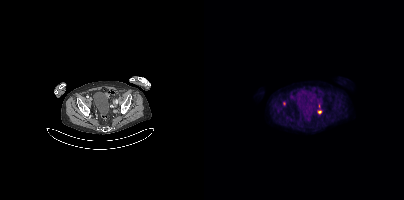
Coordinates are pixels of the whole 404×200 image, on the PET (right) panel. Small PSMA-avid foci (2 to 4 PET voxels across) near (center x, center y): (319, 111) | (284, 103) | (319, 105).
modality: PSMA PET/CT | tracer: [18F]PSMA-1007 | view: axial